modality: PSMA PET/CT | tracer: [18F]PSMA-1007 | view: axial | PET matrix: 200×200
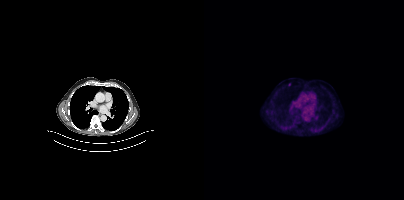
Coordinates are pixels of the whole 404×200 image, on the PET (right) panel. Small PSMA-avid focus (2 to 4 PET voxels across) near (center x, center y): (289, 84).